Technique: Left: CT. Right: PSMA PET, same axial level, [18F]PSMA-1007 tracer. acquired on Siemens Biograph mCT Flow 20. slice 62 of 415.
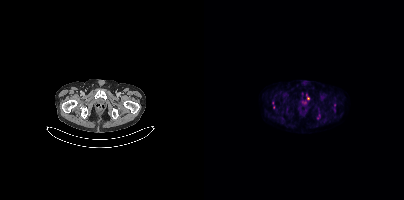
Findings: Coordinates are pixels of the whole 404×200 image, on the PET (right) panel. (showing 2 of 3 foci) Small PSMA-avid foci (2 to 4 PET voxels across) near (center x, center y): (308, 97); (273, 107).